modality: PSMA PET/CT | tracer: 18F-PSMA | view: axial | PET matrix: 200×200
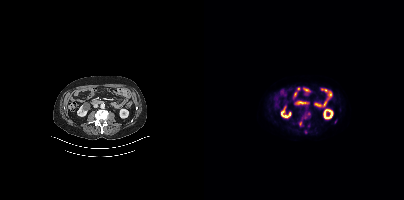
Coordinates are pixels of the whole 404×200 image, on the PET (right) panel. PSMA-avid tumor lesion bounding box (x0, y0)-(x1, y1): (307, 123)-(310, 127). Small PSMA-avid foci (2 to 4 PET voxels across) near (center x, center y): (305, 131) / (300, 123) / (335, 121) / (308, 113).